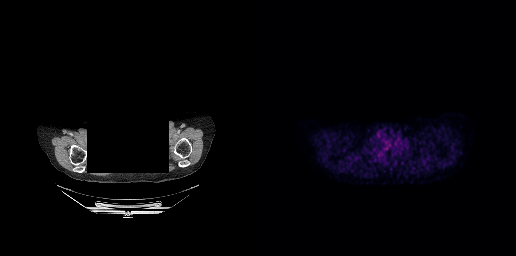
- Two-panel axial: CT | PSMA PET, [18F]PSMA-1007 tracer
- acquired on GE Discovery 690
- a rectangular block over the head has been blanked out for de-identification
Findings: Coordinates are pixels of the whole 516×256 image, on the PET (right) panel. PSMA-avid tumor lesion bounding box (x0, y0)-(x1, y1): (377, 150)-(382, 155).